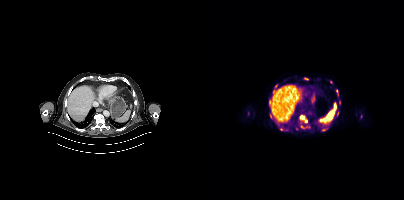
Coordinates are pixels of the whole 404×200 image, on the PET (right) panel. (showing 13 of 14 foci) PSMA-avid tumor lesion bounding boxes (x0,y0,x1,y1): [300,115,307,122]; [300,124,303,128]; [270,114,272,119]; [269,101,271,108]; [322,128,327,131]; [273,90,276,94]. Small PSMA-avid foci (2 to 4 PET voxels across) near (center x, center y): (337, 91); (276, 86); (339, 102); (281, 129); (306, 78); (337, 114); (308, 126).